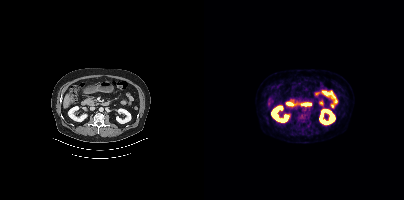
- Two-panel axial: CT | PSMA PET, 18F-PSMA tracer
- PET matrix 200×200, 4.1 mm in-plane voxel size
Findings: This slice has no annotated PSMA-avid lesion.